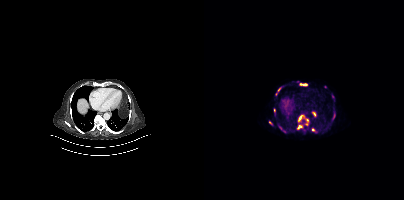
{"image_size":[404,200],"boxes_on":"pet_panel","coord_format":"x0,y0,x1,y1","lesion_bboxes":[[298,115,304,120],[278,125,283,130],[297,125,302,129],[300,84,305,85]],"small_foci_centers":[[306,120],[279,89],[274,111],[313,130],[333,116],[270,122],[306,124]],"modality":"PSMA PET/CT","view":"axial","tracer":"68Ga"}